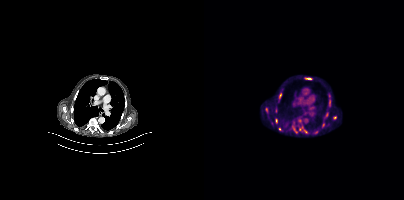
Findings: Coordinates are pixels of the whole 404×200 image, on the PET (right) panel. (showing 10 of 13 foci) PSMA-avid tumor lesion bounding boxes (x0,y0,x1,y1): [275,118,277,123], [280,89,283,94], [265,107,268,112], [275,108,276,112]. Small PSMA-avid foci (2 to 4 PET voxels across) near (center x, center y): (335, 117), (293, 127), (326, 114), (323, 124), (278, 98), (299, 128).
Technique: Paired axial CT (left) and PSMA PET (right), [18F]PSMA-1007 tracer. slice position z = -1116 mm. PET matrix 200×200, 4.1 mm in-plane voxel size.